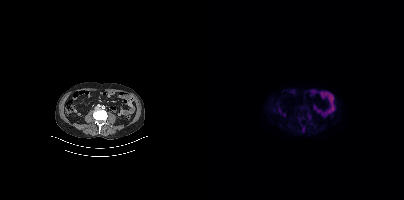
{"modality":"PSMA PET/CT","view":"axial","tracer":"18F","image_size":[404,200],"boxes_on":"pet_panel","coord_format":"x0,y0,x1,y1","psma_avid_lesions":false}